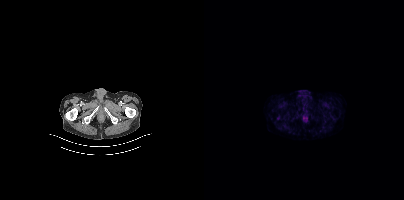
Findings: This slice has no annotated PSMA-avid lesion.
Technique: Left: CT. Right: PSMA PET, same axial level, 18F tracer. acquired on Siemens Biograph mCT Flow 20. PET matrix 200×200, 4.1 mm in-plane voxel size.